Two-panel axial: CT | PSMA PET, [18F]PSMA-1007 tracer.
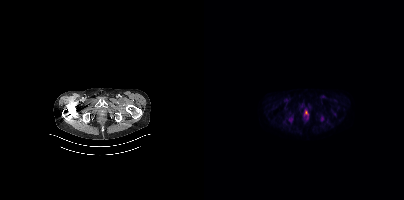
Only PSMA-avid lesion pieces thinner than 2 PET voxels on this slice (not listed).